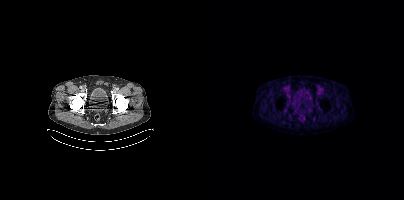
No tumor lesions annotated on this slice.